de-identification: head region blacked out before release | modality: PSMA PET/CT | tracer: 68Ga | view: axial | PET matrix: 200×200
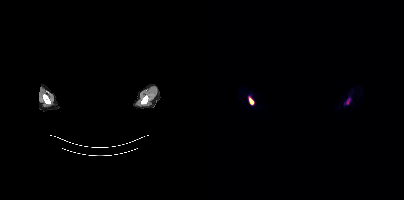
Coordinates are pixels of the whole 404×200 image, on the PET (right) panel. PSMA-avid tumor lesion bounding boxes (x0,y0,x1,y1): [248,96,253,104] [347,97,350,103].